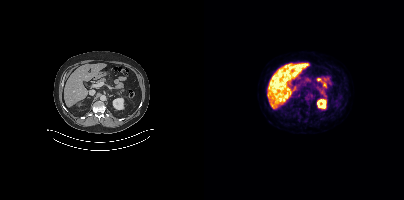
Paired axial CT (left) and PSMA PET (right), 18F tracer. PET matrix 200×200, 4.1 mm in-plane voxel size.
Coordinates are pixels of the whole 404×200 image, on the PET (right) panel. PSMA-avid tumor lesion bounding boxes (partial; 1 more focus not listed):
| # | x0 | y0 | x1 | y1 |
|---|---|---|---|---|
| 1 | 309 | 95 | 313 | 99 |
Small PSMA-avid focus (2 to 4 PET voxels across) near (center x, center y): (302, 100).